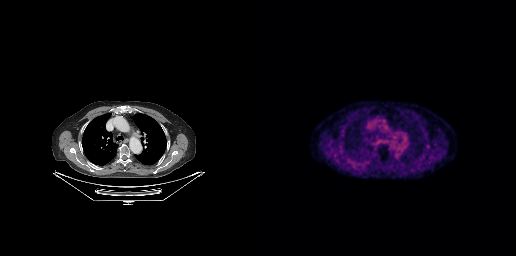
Findings: No tumor lesions annotated on this slice.
Technique: Left: CT. Right: PSMA PET, same axial level, [18F]PSMA-1007 tracer. slice position z = -353 mm. PET matrix 256×256, 2.7 mm in-plane voxel size.